- Left: CT. Right: PSMA PET, same axial level, [18F]PSMA-1007 tracer
- PET matrix 200×200, 4.1 mm in-plane voxel size
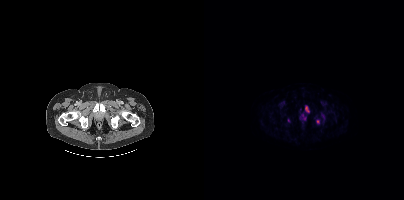
Findings: Coordinates are pixels of the whole 404×200 image, on the PET (right) panel. PSMA-avid tumor lesion bounding box (x0,y0,x1,y1): [305,106,309,112]. Small PSMA-avid foci (2 to 4 PET voxels across) near (center x, center y): (288, 120) (317, 121) (302, 116).